modality: PSMA PET/CT | tracer: 18F | view: axial
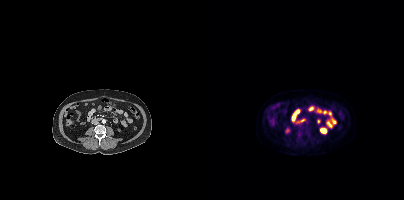
No tumor lesions annotated on this slice.